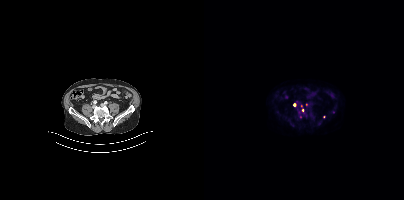
Paired axial CT (left) and PSMA PET (right), 18F-PSMA tracer. Acquired on Siemens Biograph mCT Flow 20. Slice position z = -1286 mm. PET matrix 200×200, 4.1 mm in-plane voxel size. Coordinates are pixels of the whole 404×200 image, on the PET (right) panel. (showing 1 of 2 foci) Small PSMA-avid focus (2 to 4 PET voxels across) near (center x, center y): (294, 104).